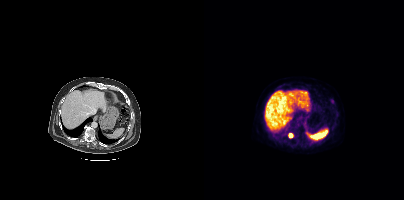
Technique: Left: CT. Right: PSMA PET, same axial level, 18F tracer.
Findings: Coordinates are pixels of the whole 404×200 image, on the PET (right) panel. PSMA-avid tumor lesion bounding box (x0, y0)-(x1, y1): (289, 133)-(292, 137). Small PSMA-avid focus (2 to 4 PET voxels across) near (center x, center y): (332, 101).